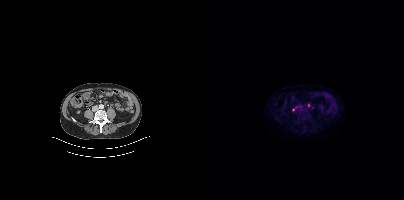
Only PSMA-avid lesion pieces thinner than 2 PET voxels on this slice (not listed). Two-panel axial: CT | PSMA PET, [18F]PSMA-1007 tracer. Acquired on Siemens Biograph mCT Flow 20. Slice position z = -1370 mm. PET matrix 200×200, 4.1 mm in-plane voxel size.